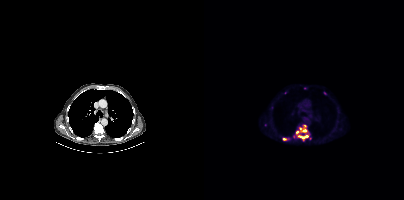
Findings: Coordinates are pixels of the whole 404×200 image, on the PET (right) panel. (showing 5 of 8 foci) PSMA-avid tumor lesion bounding boxes (x0,y0,x1,y1): [300,125,308,133] [299,135,308,138]. Small PSMA-avid foci (2 to 4 PET voxels across) near (center x, center y): (284, 139) (325, 93) (297, 132).
- Paired axial CT (left) and PSMA PET (right), 18F tracer
- PET matrix 200×200, 4.1 mm in-plane voxel size